Two-panel axial: CT | PSMA PET, 18F-PSMA tracer. Acquired on Siemens Biograph 64-4R TruePoint.
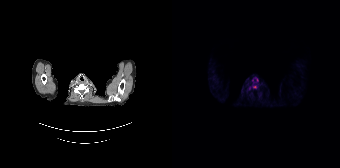
Coordinates are pixels of the whole 340×168 image, on the PET (right) panel. Small PSMA-avid focus (2 to 4 PET voxels across) near (center x, center y): (254, 87).